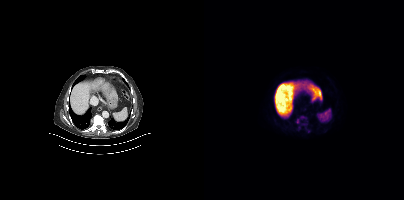
Negative for PSMA-avid disease on this slice.